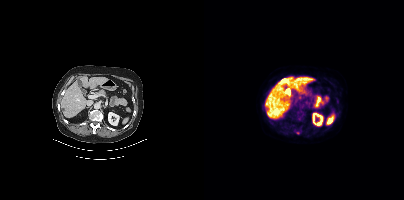
Left: CT. Right: PSMA PET, same axial level, 18F-PSMA tracer. Acquired on Siemens Biograph mCT Flow 20. Slice position z = -550 mm. Coordinates are pixels of the whole 404×200 image, on the PET (right) panel. Small PSMA-avid focus (2 to 4 PET voxels across) near (center x, center y): (297, 133).